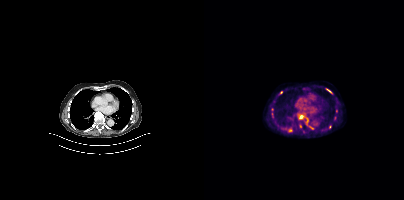
{"modality":"PSMA PET/CT","view":"axial","tracer":"[18F]PSMA-1007","image_size":[404,200],"boxes_on":"pet_panel","coord_format":"x0,y0,x1,y1","partial":true,"lesion_bboxes":[[299,115,304,119],[326,89,331,92],[307,118,308,122]],"small_foci_centers":[[281,92],[330,127],[272,115],[290,130]]}